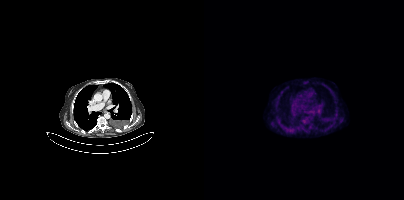
This slice has no annotated PSMA-avid lesion.